Left: CT. Right: PSMA PET, same axial level, 18F-PSMA tracer. Slice position z = -716 mm.
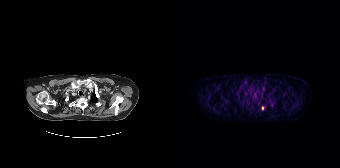
Coordinates are pixels of the whole 340×168 image, on the PET (right) panel. Small PSMA-avid focus (2 to 4 PET voxels across) near (center x, center y): (262, 107).